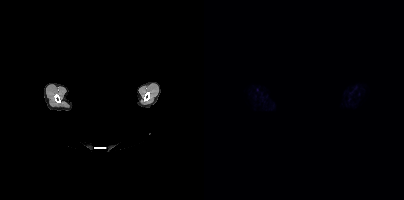
{"image_size":[404,200],"boxes_on":"pet_panel","coord_format":"x0,y0,x1,y1","psma_avid_lesions":false,"modality":"PSMA PET/CT","view":"axial","tracer":"18F-PSMA","de-identification":"face masked with black rectangle"}